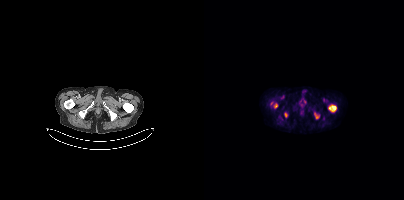
- Left: CT. Right: PSMA PET, same axial level, 18F tracer
- acquired on Siemens Biograph mCT Flow 20
- slice position z = -958 mm
Findings: Coordinates are pixels of the whole 404×200 image, on the PET (right) panel. PSMA-avid tumor lesion bounding boxes (x0,y0,x1,y1): [328,105,336,111]; [274,103,277,108]; [284,113,287,117]; [315,114,318,118]. Small PSMA-avid focus (2 to 4 PET voxels across) near (center x, center y): (271, 103).